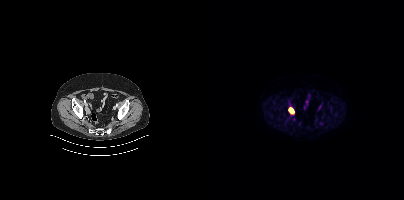
Findings: Coordinates are pixels of the whole 404×200 image, on the PET (right) panel. PSMA-avid tumor lesion bounding box (x1, y1, x2, y2): x1=288 y1=107 x2=294 y2=114.
Technique: Paired axial CT (left) and PSMA PET (right), 18F-PSMA tracer. acquired on Siemens Biograph mCT Flow 20. slice 91 of 425. PET matrix 200×200, 4.1 mm in-plane voxel size.